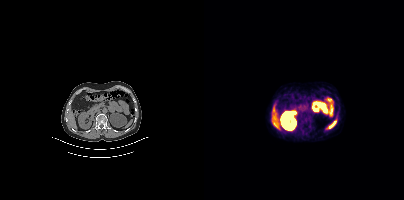
{"modality":"PSMA PET/CT","view":"axial","tracer":"[68Ga]Ga-PSMA-11","image_size":[404,200],"boxes_on":"pet_panel","coord_format":"x0,y0,x1,y1","psma_avid_lesions":false}